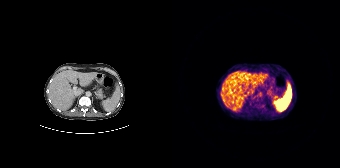
Negative for PSMA-avid disease on this slice. Two-panel axial: CT | PSMA PET, [68Ga]Ga-PSMA-11 tracer. Acquired on Siemens Biograph 64-4R TruePoint.